Left: CT. Right: PSMA PET, same axial level, 18F tracer. Acquired on Siemens Biograph mCT Flow 20.
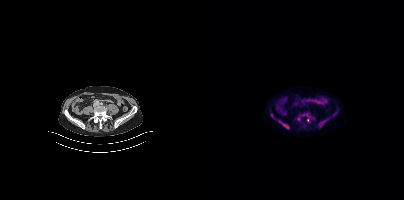
Coordinates are pixels of the whole 404×200 image, on the PET (right) panel. (showing 3 of 4 foci) PSMA-avid tumor lesion bounding boxes (x0,y0,x1,y1): [319,120,326,127] [278,120,289,128] [298,113,308,118].